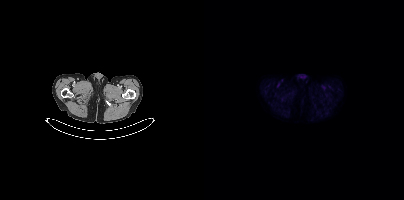
Paired axial CT (left) and PSMA PET (right), [18F]PSMA-1007 tracer. Acquired on Siemens Biograph mCT Flow 20. Negative for PSMA-avid disease on this slice.